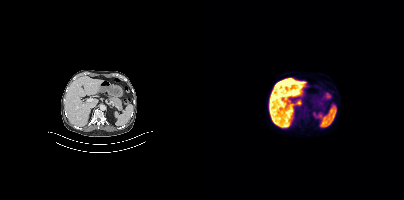
Findings: This slice has no annotated PSMA-avid lesion.
- Left: CT. Right: PSMA PET, same axial level, 18F-PSMA tracer
- acquired on Siemens Biograph mCT Flow 20